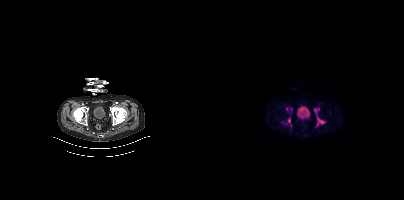
{"modality":"PSMA PET/CT","view":"axial","tracer":"18F","image_size":[404,200],"boxes_on":"pet_panel","coord_format":"x0,y0,x1,y1","partial":true,"lesion_bboxes":[[313,107,325,126],[286,118,291,126]],"small_foci_centers":[[286,109],[291,109]]}